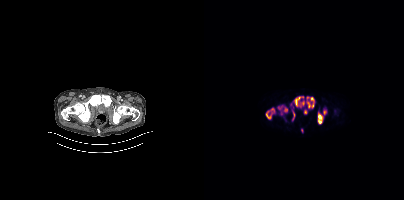
Left: CT. Right: PSMA PET, same axial level, 18F-PSMA tracer. Acquired on Siemens Biograph mCT Flow 20. Slice position z = -834 mm. Coordinates are pixels of the whole 404×200 image, on the PET (right) panel. (showing 12 of 13 foci) PSMA-avid tumor lesion bounding boxes (x0,y0,x1,y1): [266,108,275,119] [294,97,304,106] [318,113,322,123] [278,105,287,112] [307,102,310,107] [311,97,313,101] [293,112,294,119]. Small PSMA-avid foci (2 to 4 PET voxels across) near (center x, center y): (324, 112) (312, 104) (281, 113) (301, 130) (307, 97).